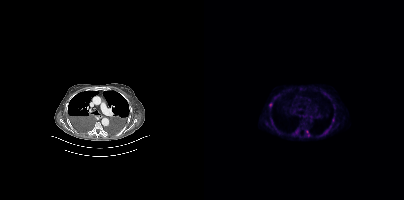
Coordinates are pixels of the whole 404×200 image, on the PET (right) panel. (showing 4 of 6 foci) PSMA-avid tumor lesion bounding boxes (x0,y0,x1,y1): [294,128,299,134] [323,130,327,134] [269,103,272,107]. Small PSMA-avid focus (2 to 4 PET voxels across) near (center x, center y): (307, 131).